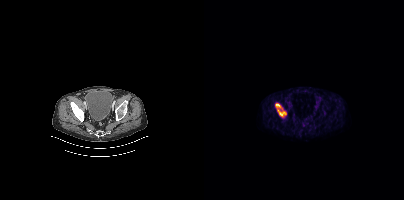
Coordinates are pixels of the whole 404×200 image, on the PET (right) panel. PSMA-avid tumor lesion bounding boxes:
| # | x0 | y0 | x1 | y1 |
|---|---|---|---|---|
| 1 | 275 | 103 | 286 | 116 |
Two-panel axial: CT | PSMA PET, [18F]PSMA-1007 tracer. Slice 73 of 427.